Technique: Two-panel axial: CT | PSMA PET, [18F]PSMA-1007 tracer. PET matrix 200×200, 4.1 mm in-plane voxel size.
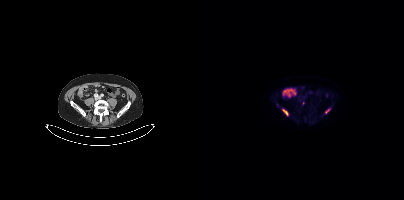
Findings: Coordinates are pixels of the whole 404×200 image, on the PET (right) panel. PSMA-avid tumor lesion bounding boxes (x1, y1, x2, y2): x1=283 y1=109 x2=288 y2=115 | x1=325 y1=108 x2=330 y2=113.